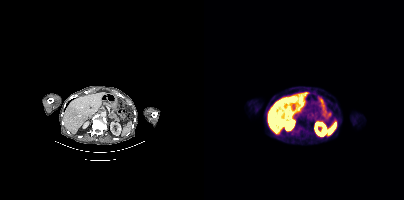
This slice has no annotated PSMA-avid lesion. Two-panel axial: CT | PSMA PET, 18F-PSMA tracer. PET matrix 200×200, 4.1 mm in-plane voxel size.